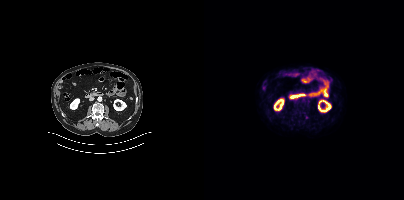
Coordinates are pixels of the whole 404×200 image, on the PET (right) panel. Small PSMA-avid focus (2 to 4 PET voxels across) near (center x, center y): (306, 117).